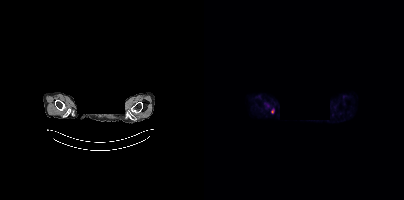
{"modality":"PSMA PET/CT","view":"axial","tracer":"18F-PSMA","image_size":[404,200],"boxes_on":"pet_panel","coord_format":"x0,y0,x1,y1","de-identification":"head region blacked out before release","lesion_bboxes":[[271,108,274,113]],"small_foci_centers":[[267,105]]}